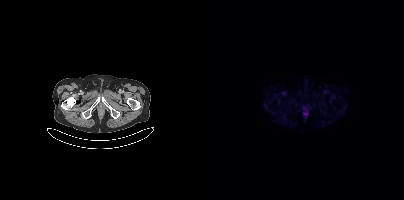
Left: CT. Right: PSMA PET, same axial level, 18F tracer. Acquired on Siemens Biograph mCT Flow 20. No tumor lesions annotated on this slice.